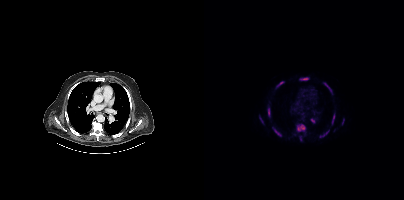
- Left: CT. Right: PSMA PET, same axial level, [18F]PSMA-1007 tracer
- acquired on Siemens Biograph mCT Flow 20
Findings: Coordinates are pixels of the whole 404×200 image, on the PET (right) panel. (showing 11 of 12 foci) PSMA-avid tumor lesion bounding boxes (x0,y0,x1,y1): [296,124,305,132]; [272,127,281,136]; [323,82,332,94]; [267,107,270,117]; [320,130,329,137]; [300,78,308,80]; [332,114,334,124]; [311,119,315,123]; [299,136,302,141]; [342,119,344,124]. Small PSMA-avid focus (2 to 4 PET voxels across) near (center x, center y): (260, 118).